Two-panel axial: CT | PSMA PET, 68Ga-PSMA tracer.
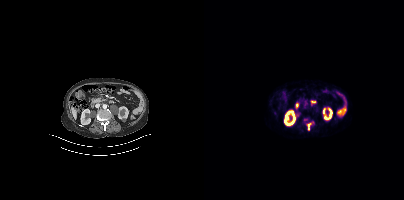
Coordinates are pixels of the whole 404×200 image, on the PET (right) panel. (showing 1 of 2 foci) PSMA-avid tumor lesion bounding box (x0, y0)-(x1, y1): (306, 123)-(311, 130).